Paired axial CT (left) and PSMA PET (right), 18F tracer. Slice 86 of 165. PET matrix 168×168, 4.1 mm in-plane voxel size.
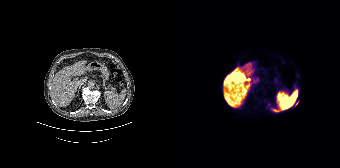
Coordinates are pixels of the whole 340×168 image, on the PET (right) panel. PSMA-avid tumor lesion bounding boxes:
| # | x0 | y0 | x1 | y1 |
|---|---|---|---|---|
| 1 | 272 | 109 | 280 | 112 |
| 2 | 296 | 101 | 298 | 105 |